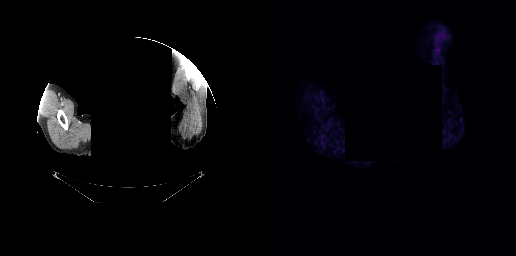
{"modality":"PSMA PET/CT","view":"axial","tracer":"18F","image_size":[516,256],"boxes_on":"pet_panel","coord_format":"x0,y0,x1,y1","deidentification":"head region blanked (face removed)","psma_avid_lesions":false}